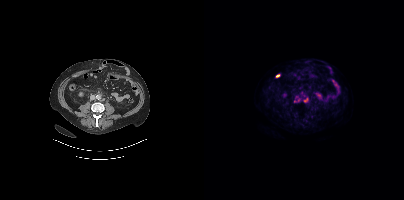
Findings: Coordinates are pixels of the whole 404×200 image, on the PET (right) panel. (showing 4 of 5 foci) PSMA-avid tumor lesion bounding box (x0, y0)-(x1, y1): (305, 98)-(308, 102). Small PSMA-avid foci (2 to 4 PET voxels across) near (center x, center y): (299, 100) | (294, 101) | (301, 92).
Technique: Two-panel axial: CT | PSMA PET, [18F]PSMA-1007 tracer. acquired on Siemens Biograph mCT Flow 20.